Two-panel axial: CT | PSMA PET, 18F tracer. Acquired on Siemens Biograph mCT Flow 20. Slice 155 of 411.
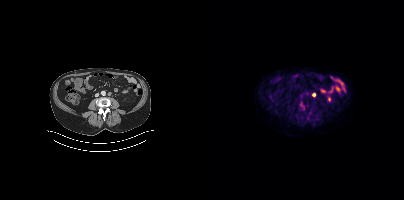
Coordinates are pixels of the whole 404×200 image, on the PET (right) panel. Small PSMA-avid focus (2 to 4 PET voxels across) near (center x, center y): (314, 94).